Left: CT. Right: PSMA PET, same axial level, 18F tracer. Slice 266 of 421.
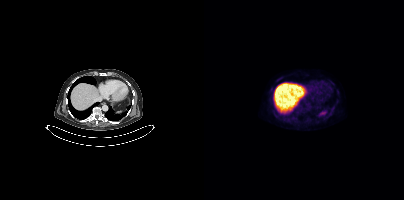
This slice has no annotated PSMA-avid lesion.